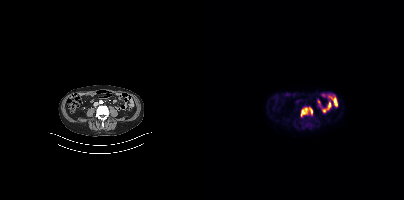
Technique: Two-panel axial: CT | PSMA PET, [18F]PSMA-1007 tracer. acquired on Siemens Biograph mCT Flow 20. PET matrix 200×200, 4.1 mm in-plane voxel size.
Findings: Coordinates are pixels of the whole 404×200 image, on the PET (right) panel. PSMA-avid tumor lesion bounding box (x0,y0,x1,y1): [301,107,312,116].